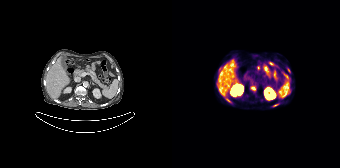
modality: PSMA PET/CT | tracer: [68Ga]Ga-PSMA-11 | view: axial | PET matrix: 168×168
Coordinates are pixels of the whole 340×168 image, on the PET (right) panel. PSMA-avid tumor lesion bounding boxes (x0,y0,x1,y1): [251,86,255,90] [226,98,230,102]. Small PSMA-avid foci (2 to 4 PET voxels across) near (center x, center y): (219, 68) (288, 69) (274, 105).